Technique: Paired axial CT (left) and PSMA PET (right), 68Ga-PSMA tracer. slice 156 of 195. PET matrix 168×168, 4.1 mm in-plane voxel size.
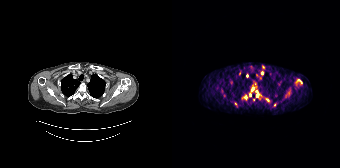
Findings: Coordinates are pixels of the whole 340×168 image, on the PET (right) panel. (showing 11 of 13 foci) PSMA-avid tumor lesion bounding boxes (x1, y1, x2, y2): x1=255 y1=90 x2=259 y2=97; x1=242 y1=95 x2=247 y2=99; x1=251 y1=85 x2=254 y2=90; x1=298 y1=79 x2=302 y2=83. Small PSMA-avid foci (2 to 4 PET voxels across) near (center x, center y): (262, 72); (247, 75); (250, 94); (267, 100); (253, 99); (235, 103); (274, 104).